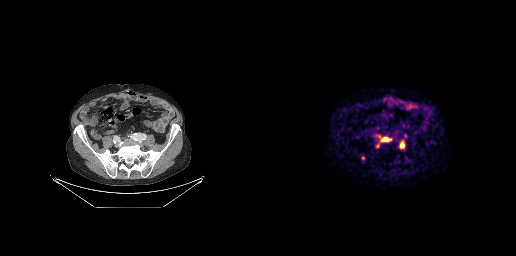
{"image_size":[516,256],"boxes_on":"pet_panel","coord_format":"x0,y0,x1,y1","lesion_bboxes":[[383,138,391,141],[376,142,380,148],[400,142,404,147]],"small_foci_centers":[[363,158],[405,135]],"modality":"PSMA PET/CT","view":"axial","tracer":"68Ga"}